Paired axial CT (left) and PSMA PET (right), [68Ga]Ga-PSMA-11 tracer. Slice position z = -1034 mm.
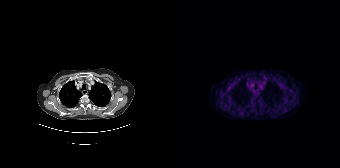
No tumor lesions annotated on this slice.